Two-panel axial: CT | PSMA PET, [18F]PSMA-1007 tracer. Acquired on Siemens Biograph mCT Flow 20. Slice position z = -869 mm. PET matrix 200×200, 4.1 mm in-plane voxel size.
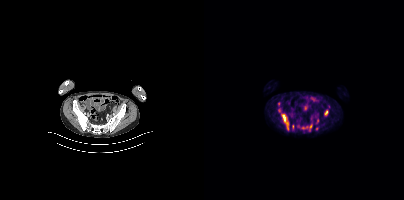
Coordinates are pixels of the whole 404×200 image, on the PET (right) panel. PSMA-avid tumor lesion bounding boxes (partial; 1 more focus not listed):
| # | x0 | y0 | x1 | y1 |
|---|---|---|---|---|
| 1 | 324 | 110 | 328 | 115 |
| 2 | 286 | 123 | 288 | 130 |
| 3 | 309 | 124 | 312 | 130 |
| 4 | 283 | 115 | 285 | 120 |
| 5 | 302 | 126 | 307 | 128 |
Small PSMA-avid foci (2 to 4 PET voxels across) near (center x, center y): (292, 126); (278, 103).